Left: CT. Right: PSMA PET, same axial level, 18F tracer. PET matrix 200×200, 4.1 mm in-plane voxel size.
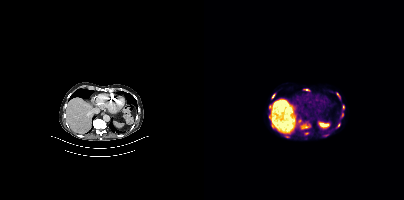
Coordinates are pixels of the whole 404×200 image, on the PET (right) panel. PSMA-avid tumor lesion bounding boxes (x0, y0)-(x1, y1): (300, 123)-(310, 129) / (336, 92)-(340, 99) / (271, 123)-(275, 128) / (342, 105)-(344, 109) / (341, 113)-(343, 117) / (304, 89)-(309, 90) / (272, 94)-(274, 98). Small PSMA-avid foci (2 to 4 PET voxels across) near (center x, center y): (306, 133) / (269, 106) / (338, 124) / (287, 136) / (299, 121).